Technique: Two-panel axial: CT | PSMA PET, 18F-PSMA tracer. acquired on Siemens Biograph mCT Flow 20. PET matrix 200×200, 4.1 mm in-plane voxel size.
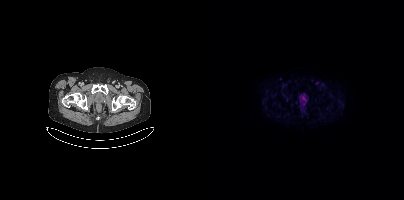
Findings: No tumor lesions annotated on this slice.